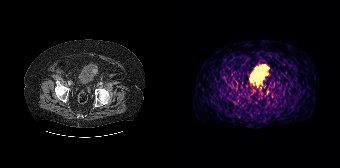
{"modality":"PSMA PET/CT","view":"axial","tracer":"68Ga","image_size":[340,168],"boxes_on":"pet_panel","coord_format":"x0,y0,x1,y1","partial":true,"lesion_bboxes":[]}